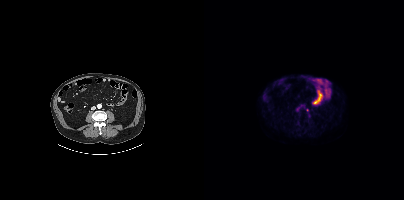
{"modality":"PSMA PET/CT","view":"axial","tracer":"18F","image_size":[404,200],"boxes_on":"pet_panel","coord_format":"x0,y0,x1,y1","lesion_bboxes":[],"small_foci_centers":[[307,110]]}